Technique: Paired axial CT (left) and PSMA PET (right), 18F tracer.
Note: An anonymization step blacked out a rectangle over the head in this scan.
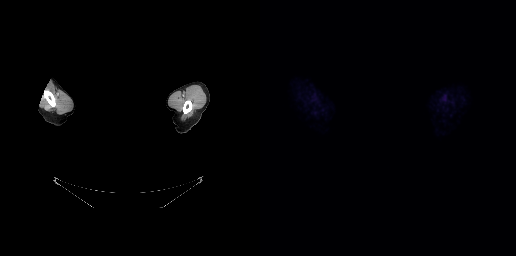
Findings: No tumor lesions annotated on this slice.